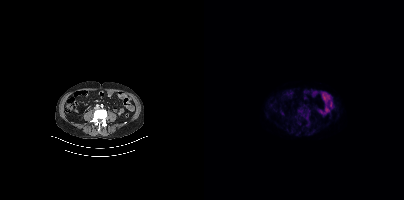
Findings: Negative for PSMA-avid disease on this slice.
- Left: CT. Right: PSMA PET, same axial level, 18F tracer
- acquired on Siemens Biograph mCT Flow 20
- slice position z = -690 mm